Paired axial CT (left) and PSMA PET (right), 18F-PSMA tracer. Acquired on GE Discovery 690. PET matrix 256×256, 2.7 mm in-plane voxel size.
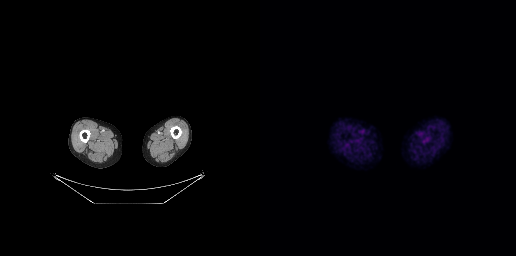
No PSMA-avid tumor lesions on this slice.